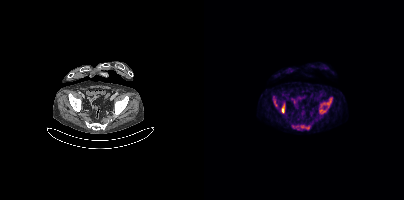
Findings: Coordinates are pixels of the whole 404×200 image, on the PET (right) panel. (showing 5 of 8 foci) PSMA-avid tumor lesion bounding boxes (x0,y0,x1,y1): [292,125,310,129], [273,96,277,106], [281,105,284,113], [327,98,331,104], [320,109,325,113].
- Left: CT. Right: PSMA PET, same axial level, 18F-PSMA tracer
- slice position z = -214 mm